Paired axial CT (left) and PSMA PET (right), [18F]PSMA-1007 tracer. Acquired on Siemens Biograph mCT Flow 20. Slice 281 of 401.
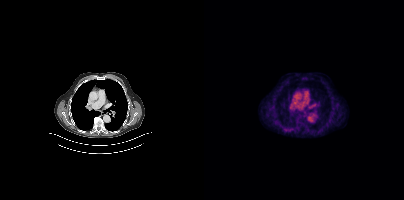
Negative for PSMA-avid disease on this slice.